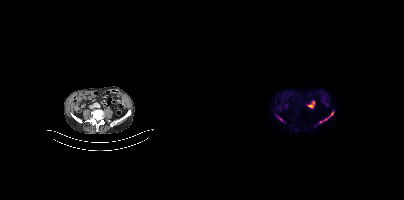
{"modality":"PSMA PET/CT","view":"axial","tracer":"[18F]PSMA-1007","image_size":[404,200],"boxes_on":"pet_panel","coord_format":"x0,y0,x1,y1","lesion_bboxes":[[319,111,333,123],[276,115,282,121]]}